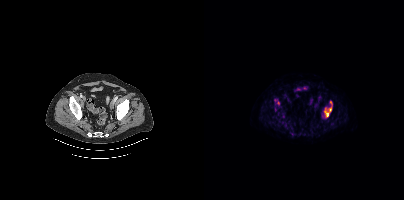
Findings: Coordinates are pixels of the whole 404×200 image, on the PET (right) panel. PSMA-avid tumor lesion bounding box (x1, y1, x2, y2): x1=324 y1=101 x2=332 y2=117. Small PSMA-avid focus (2 to 4 PET voxels across) near (center x, center y): (278, 102).
- Two-panel axial: CT | PSMA PET, 18F-PSMA tracer
- PET matrix 200×200, 4.1 mm in-plane voxel size